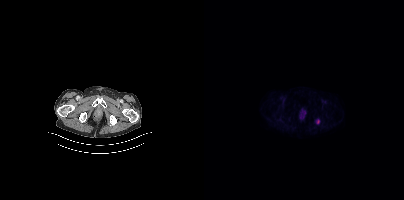
{"modality":"PSMA PET/CT","view":"axial","tracer":"18F","image_size":[404,200],"boxes_on":"pet_panel","coord_format":"x0,y0,x1,y1","lesion_bboxes":[[317,119,319,123]]}